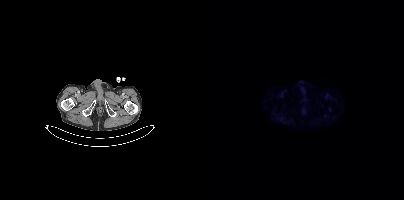
{"modality":"PSMA PET/CT","view":"axial","tracer":"[18F]PSMA-1007","image_size":[404,200],"boxes_on":"pet_panel","coord_format":"x0,y0,x1,y1","psma_avid_lesions":false}